- Two-panel axial: CT | PSMA PET, [18F]PSMA-1007 tracer
- slice 103 of 429
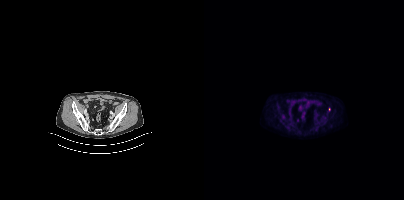
Findings: Only PSMA-avid lesion pieces thinner than 2 PET voxels on this slice (not listed).